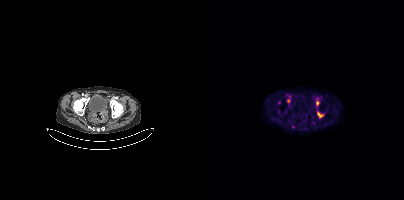
modality: PSMA PET/CT | tracer: 18F-PSMA | view: axial | PET matrix: 200×200
Coordinates are pixels of the whole 404×200 image, on the PET (right) panel. PSMA-avid tumor lesion bounding box (x1, y1, x2, y2): x1=317 y1=112 x2=323 y2=117. Small PSMA-avid focus (2 to 4 PET voxels across) near (center x, center y): (317, 102).